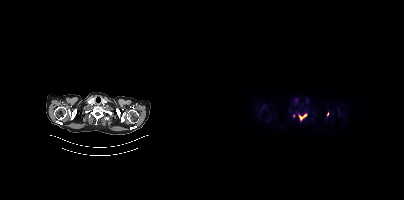
Technique: Paired axial CT (left) and PSMA PET (right), 18F-PSMA tracer. slice 359 of 423.
Findings: Coordinates are pixels of the whole 404×200 image, on the PET (right) panel. (showing 2 of 3 foci) PSMA-avid tumor lesion bounding box (x0, y0)-(x1, y1): (299, 114)-(306, 120). Small PSMA-avid focus (2 to 4 PET voxels across) near (center x, center y): (327, 113).